- Left: CT. Right: PSMA PET, same axial level, [18F]PSMA-1007 tracer
- acquired on Siemens Biograph mCT Flow 20
- PET matrix 200×200, 4.1 mm in-plane voxel size
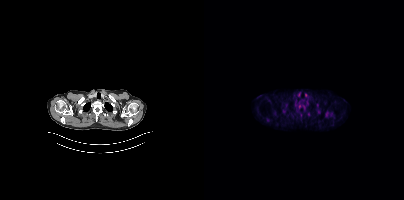
Findings: Coordinates are pixels of the whole 404×200 image, on the PET (right) panel. PSMA-avid tumor lesion bounding box (x0,y0,x1,y1): [325,111,328,116]. Small PSMA-avid foci (2 to 4 PET voxels across) near (center x, center y): (319, 111); (331, 114).